Technique: Two-panel axial: CT | PSMA PET, 18F-PSMA tracer. acquired on Siemens Biograph mCT Flow 20.
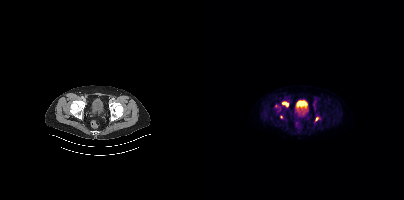
Findings: Coordinates are pixels of the whole 404×200 image, on the PET (right) panel. (showing 2 of 3 foci) PSMA-avid tumor lesion bounding box (x0, y0)-(x1, y1): (282, 102)-(288, 106). Small PSMA-avid focus (2 to 4 PET voxels across) near (center x, center y): (316, 119).